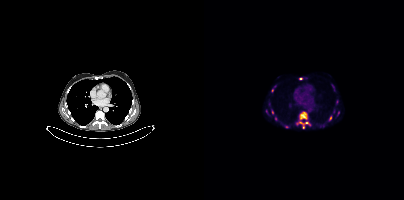
Coordinates are pixels of the whole 404×200 image, on the PET (right) panel. (showing 10 of 12 foci) PSMA-avid tumor lesion bounding boxes (x1, y1, x2, y2): x1=299 y1=112 x2=307 y2=119 | x1=296 y1=121 x2=310 y2=128 | x1=329 y1=116 x2=332 y2=120 | x1=272 y1=110 x2=273 y2=114. Small PSMA-avid foci (2 to 4 PET voxels across) near (center x, center y): (300, 78) | (338, 112) | (272, 90) | (266, 111) | (275, 118) | (286, 126).